de-identification: rectangular block over head set to black | modality: PSMA PET/CT | tracer: 18F-PSMA | view: axial
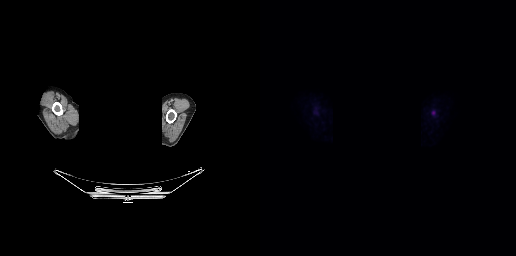
Coordinates are pixels of the whole 516×256 image, on the PET (right) panel. Small PSMA-avid focus (2 to 4 PET voxels across) near (center x, center y): (433, 112).